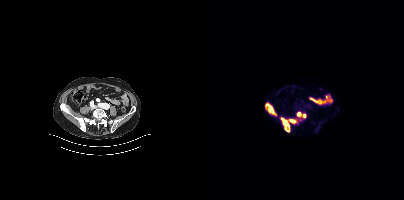
{"modality":"PSMA PET/CT","view":"axial","tracer":"18F-PSMA","image_size":[404,200],"boxes_on":"pet_panel","coord_format":"x0,y0,x1,y1","partial":true,"lesion_bboxes":[[281,117,295,131],[265,103,276,115],[297,112,301,116]],"small_foci_centers":[[304,115]]}